Left: CT. Right: PSMA PET, same axial level, 18F-PSMA tracer. Acquired on Siemens Biograph mCT Flow 20.
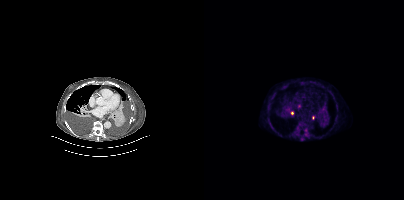
Coordinates are pixels of the whole 404×200 image, on the PET (right) panel. PSMA-avid tumor lesion bounding boxes:
| # | x0 | y0 | x1 | y1 |
|---|---|---|---|---|
| 1 | 305 | 129 | 308 | 136 |
Small PSMA-avid foci (2 to 4 PET voxels across) near (center x, center y): (301, 139); (299, 106); (313, 117); (302, 126); (292, 113).